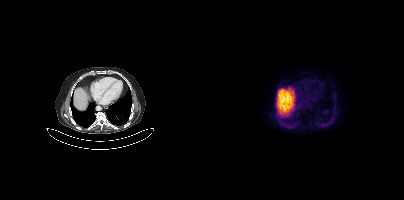
Negative for PSMA-avid disease on this slice. Paired axial CT (left) and PSMA PET (right), 18F-PSMA tracer. Acquired on Siemens Biograph mCT Flow 20. PET matrix 200×200, 4.1 mm in-plane voxel size.